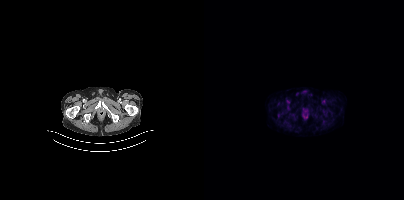
No tumor lesions annotated on this slice.